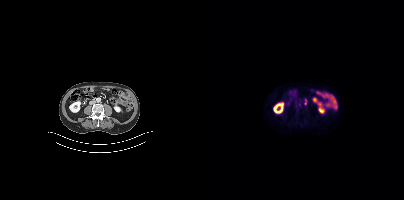
Two-panel axial: CT | PSMA PET, [18F]PSMA-1007 tracer. Acquired on Siemens Biograph mCT Flow 20. Slice 157 of 411. PET matrix 200×200, 4.1 mm in-plane voxel size. Coordinates are pixels of the whole 404×200 image, on the PET (right) panel. Small PSMA-avid foci (2 to 4 PET voxels across) near (center x, center y): (305, 100) (305, 103).